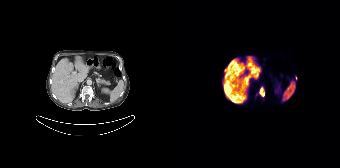
modality: PSMA PET/CT | tracer: 18F | view: axial | PET matrix: 168×168
Coordinates are pixels of the whole 340×168 image, on the PET (right) panel. (showing 1 of 2 foci) PSMA-avid tumor lesion bounding box (x0,y0,x1,y1): [256,86,264,97].